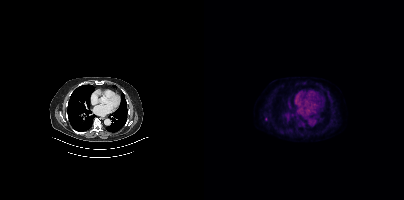
Coordinates are pixels of the whole 404×200 image, on the PET (right) panel. Small PSMA-avid focus (2 to 4 PET voxels across) near (center x, center y): (266, 119).